Technique: Two-panel axial: CT | PSMA PET, 68Ga-PSMA tracer. PET matrix 200×200, 4.1 mm in-plane voxel size.
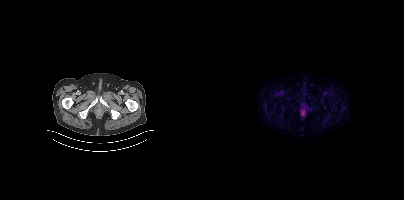
Findings: This slice has no annotated PSMA-avid lesion.